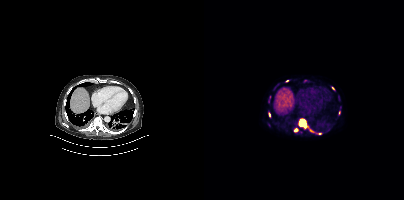
Coordinates are pixels of the whole 404×200 image, on the PET (right) panel. PSMA-avid tumor lesion bounding boxes (x1, y1, x2, y2): x1=298 y1=118 x2=321 y2=134; x1=293 y1=128 x2=298 y2=132; x1=268 y1=112 x2=270 y2=116. Small PSMA-avid foci (2 to 4 PET voxels across) near (center x, center y): (333, 88); (339, 112); (287, 80).